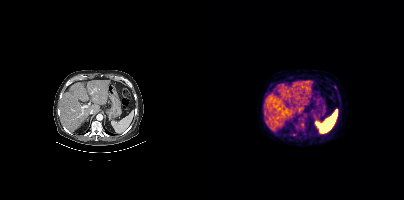
Coordinates are pixels of the whole 404×200 image, on the PET (right) panel. Small PSMA-avid foci (2 to 4 PET voxels across) near (center x, center y): (293, 134) / (302, 124) / (299, 118).